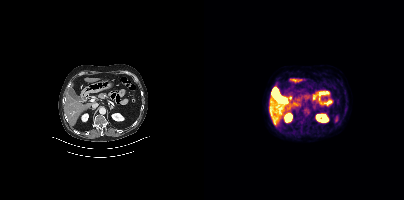
- Paired axial CT (left) and PSMA PET (right), 18F-PSMA tracer
- slice 239 of 454
Findings: No PSMA-avid tumor lesions on this slice.